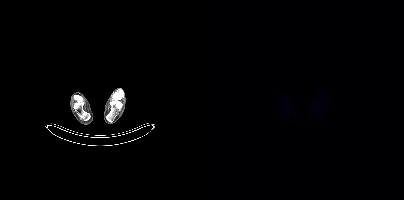
- Two-panel axial: CT | PSMA PET, 18F-PSMA tracer
- slice position z = -1887 mm
- PET matrix 200×200, 4.1 mm in-plane voxel size
Findings: This slice has no annotated PSMA-avid lesion.